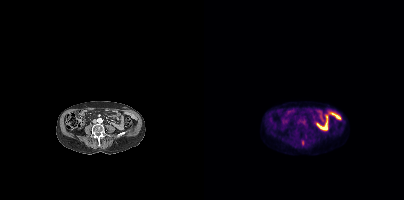
Coordinates are pixels of the whole 404×200 image, on the PET (right) panel. PSMA-avid tumor lesion bounding boxes:
| # | x0 | y0 | x1 | y1 |
|---|---|---|---|---|
| 1 | 301 | 140 | 304 | 145 |
Two-panel axial: CT | PSMA PET, 18F tracer. Acquired on Siemens Biograph mCT Flow 20.